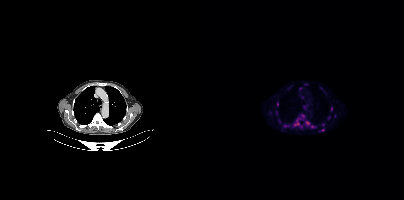
Paired axial CT (left) and PSMA PET (right), 18F-PSMA tracer. PET matrix 200×200, 4.1 mm in-plane voxel size. Coordinates are pixels of the whole 404×200 image, on the PET (right) panel. (showing 12 of 15 foci) PSMA-avid tumor lesion bounding boxes (x1, y1, x2, y2): x1=294 y1=118 x2=301 y2=125 / x1=306 y1=121 x2=309 y2=125. Small PSMA-avid foci (2 to 4 PET voxels across) near (center x, center y): (277, 104) / (331, 108) / (302, 115) / (312, 126) / (276, 112) / (302, 97) / (285, 125) / (323, 130) / (270, 112) / (328, 117).